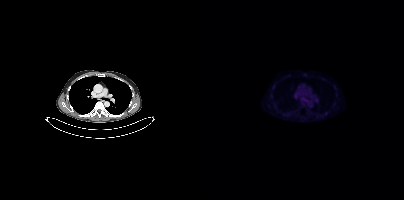
Coordinates are pixels of the whole 404×200 image, on the PET (right) panel. Small PSMA-avid focus (2 to 4 PET voxels across) near (center x, center y): (326, 113).